Paired axial CT (left) and PSMA PET (right), [18F]PSMA-1007 tracer. Slice position z = -1562 mm. PET matrix 200×200, 4.1 mm in-plane voxel size.
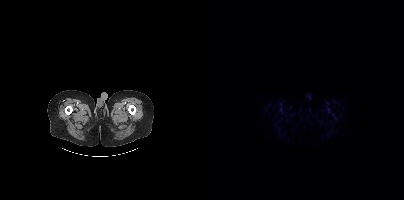
This slice has no annotated PSMA-avid lesion.